Technique: Paired axial CT (left) and PSMA PET (right), [18F]PSMA-1007 tracer. PET matrix 168×168, 4.1 mm in-plane voxel size.
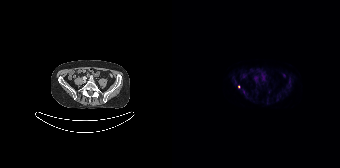
Findings: Coordinates are pixels of the whole 340×168 image, on the PET (right) panel. Small PSMA-avid focus (2 to 4 PET voxels across) near (center x, center y): (238, 86).